Two-panel axial: CT | PSMA PET, 68Ga tracer. Acquired on Siemens Biograph 64-4R TruePoint. Slice 86 of 165. PET matrix 168×168, 4.1 mm in-plane voxel size.
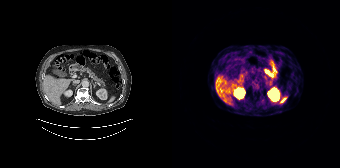
This slice has no annotated PSMA-avid lesion.